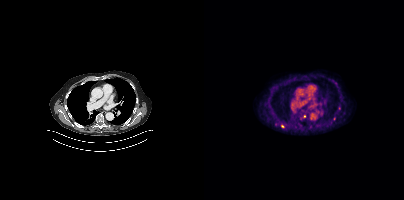
Coordinates are pixels of the whole 404×200 image, on the PET (right) panel. (showing 2 of 3 foci) Small PSMA-avid foci (2 to 4 PET voxels across) near (center x, center y): (282, 126); (304, 116).